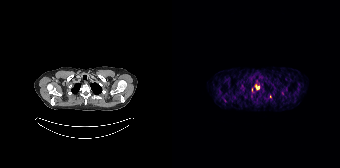
Coordinates are pixels of the whole 340×168 image, on the PET (right) panel. PSMA-avid tumor lesion bounding boxes (partial; 2 more foci not listed):
| # | x0 | y0 | x1 | y1 |
|---|---|---|---|---|
| 1 | 255 | 85 | 259 | 89 |
Small PSMA-avid focus (2 to 4 PET voxels across) near (center x, center y): (270, 96).
Two-panel axial: CT | PSMA PET, [68Ga]Ga-PSMA-11 tracer. Acquired on Siemens Biograph 64-4R TruePoint. Slice position z = -1046 mm.